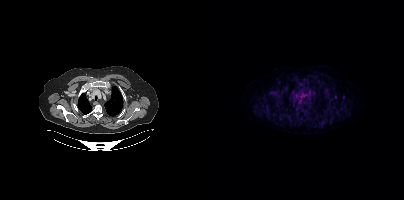
Only PSMA-avid lesion pieces thinner than 2 PET voxels on this slice (not listed).